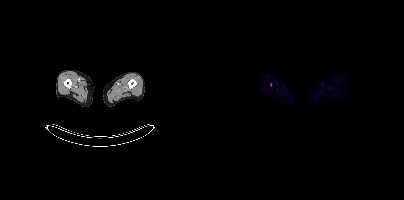
{"modality":"PSMA PET/CT","view":"axial","tracer":"18F-PSMA","image_size":[404,200],"boxes_on":"pet_panel","coord_format":"x0,y0,x1,y1","lesion_bboxes":[],"small_foci_centers":[[270,84]]}